Paired axial CT (left) and PSMA PET (right), 18F tracer. Acquired on Siemens Biograph mCT Flow 20.
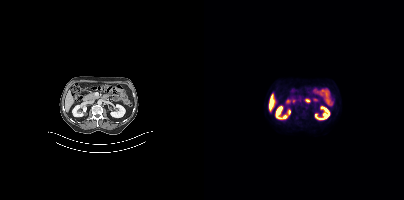
Negative for PSMA-avid disease on this slice.